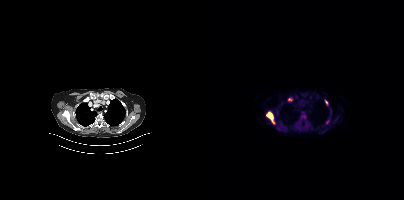
Left: CT. Right: PSMA PET, same axial level, 18F tracer. Slice 309 of 401. Coordinates are pixels of the whole 404×200 image, on the PET (right) panel. PSMA-avid tumor lesion bounding boxes (x0,y0,x1,y1): [266,112,274,123], [301,113,306,119], [288,98,292,101], [325,100,328,105], [326,120,329,124].